Paired axial CT (left) and PSMA PET (right), [18F]PSMA-1007 tracer. Acquired on GE Discovery 690.
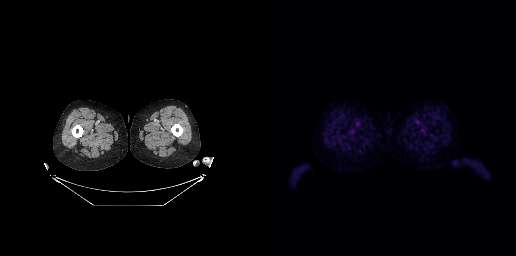
Negative for PSMA-avid disease on this slice.